Two-panel axial: CT | PSMA PET, 18F tracer. Acquired on Siemens Biograph mCT Flow 20. Slice 93 of 409.
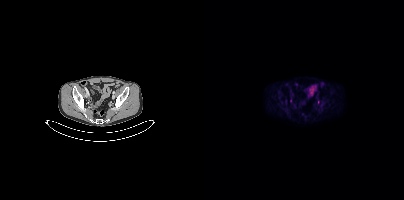
Coordinates are pixels of the whole 404×200 image, on the PET (right) panel. Small PSMA-avid foci (2 to 4 PET voxels across) near (center x, center y): (290, 100) / (318, 102).